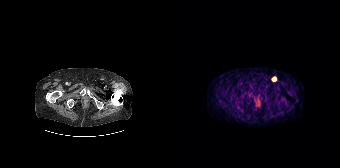
Two-panel axial: CT | PSMA PET, [68Ga]Ga-PSMA-11 tracer. Slice 51 of 195. PET matrix 168×168, 4.1 mm in-plane voxel size. Coordinates are pixels of the whole 340×168 image, on the PET (right) panel. Small PSMA-avid focus (2 to 4 PET voxels across) near (center x, center y): (274, 79).